Technique: Left: CT. Right: PSMA PET, same axial level, 18F-PSMA tracer. PET matrix 200×200, 4.1 mm in-plane voxel size.
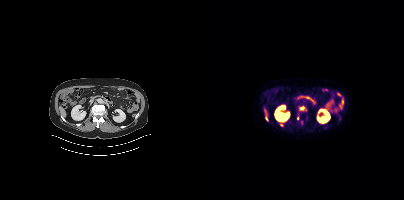
Findings: Coordinates are pixels of the whole 404×200 image, on the PET (right) panel. Small PSMA-avid foci (2 to 4 PET voxels across) near (center x, center y): (301, 108) (266, 118) (297, 118).